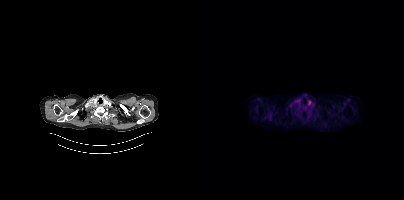
Negative for PSMA-avid disease on this slice.